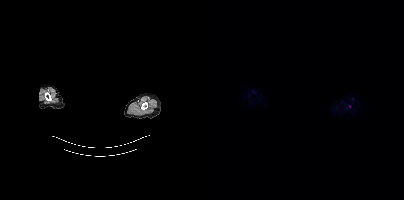
No tumor lesions annotated on this slice. Any black rectangle over the head is a privacy mask, not anatomy. Paired axial CT (left) and PSMA PET (right), 18F-PSMA tracer. Slice 416 of 444.